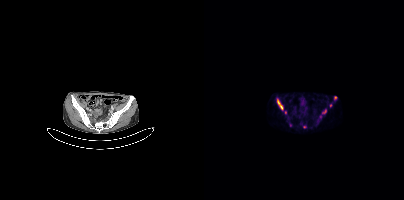
{"modality":"PSMA PET/CT","view":"axial","tracer":"68Ga","image_size":[404,200],"boxes_on":"pet_panel","coord_format":"x0,y0,x1,y1","lesion_bboxes":[[277,99,283,110],[322,109,326,113]],"small_foci_centers":[[335,97],[304,127],[285,112],[330,105],[320,116]]}